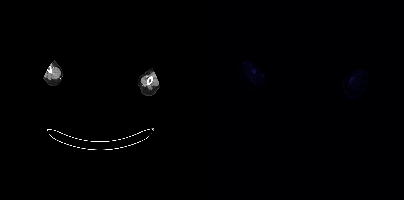
A rectangular block over the head has been blanked out for de-identification.
No tumor lesions annotated on this slice.